modality: PSMA PET/CT | tracer: 18F | view: axial | PET matrix: 200×200
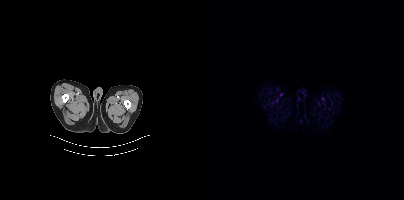
This slice has no annotated PSMA-avid lesion.